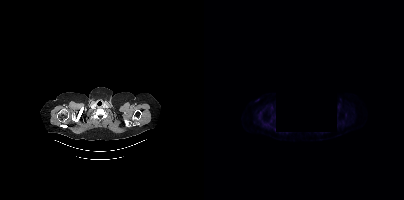
No PSMA-avid tumor lesions on this slice. Two-panel axial: CT | PSMA PET, 18F tracer. Acquired on Siemens Biograph mCT Flow 20. Slice 357 of 417. PET matrix 200×200, 4.1 mm in-plane voxel size. Part of this slice was blanked for de-identification.